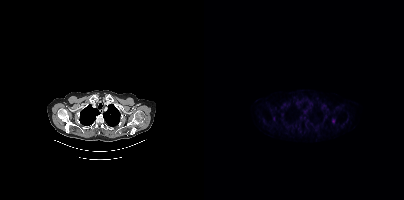
modality: PSMA PET/CT | tracer: 18F-PSMA | view: axial
Coordinates are pixels of the whole 404×200 image, on the PET (right) panel. PSMA-avid tumor lesion bounding box (x1, y1, x2, y2): x1=332 y1=119 x2=335 y2=123.